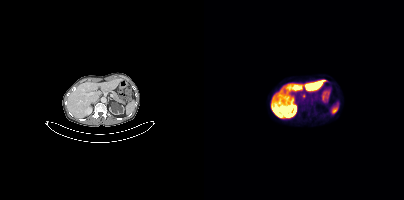
Technique: Left: CT. Right: PSMA PET, same axial level, [18F]PSMA-1007 tracer. slice position z = -212 mm. PET matrix 200×200, 4.1 mm in-plane voxel size.
Findings: Only PSMA-avid lesion pieces thinner than 2 PET voxels on this slice (not listed).